Paired axial CT (left) and PSMA PET (right), 18F tracer.
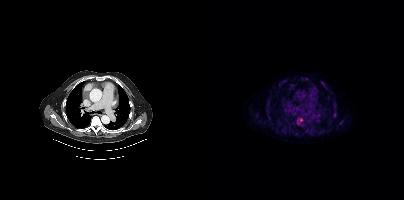
Coordinates are pixels of the whole 404×200 image, on the PET (right) panel. PSMA-avid tumor lesion bounding box (x1, y1, x2, y2): x1=297 y1=118 x2=302 y2=124.